- Two-panel axial: CT | PSMA PET, 18F-PSMA tracer
- acquired on Siemens Biograph mCT Flow 20
- PET matrix 200×200, 4.1 mm in-plane voxel size
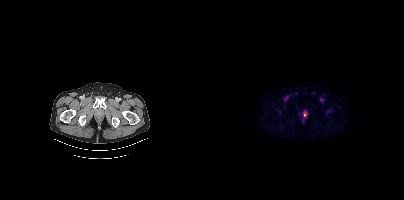
Findings: Coordinates are pixels of the whole 404×200 image, on the PET (right) panel. Small PSMA-avid focus (2 to 4 PET voxels across) near (center x, center y): (304, 115).